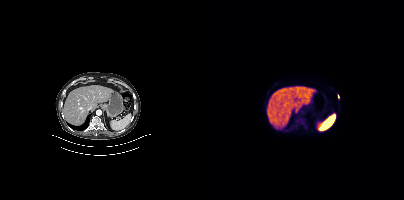
Coordinates are pixels of the whole 404×200 image, on the PET (right) panel. Small PSMA-avid focus (2 to 4 PET voxels across) near (center x, center y): (338, 96).